Any black rectangle over the head is a privacy mask, not anatomy. Two-panel axial: CT | PSMA PET, 18F-PSMA tracer. Acquired on Siemens Biograph mCT Flow 20. PET matrix 200×200, 4.1 mm in-plane voxel size.
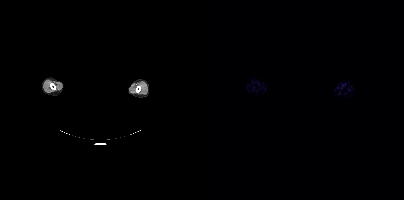
No tumor lesions annotated on this slice.